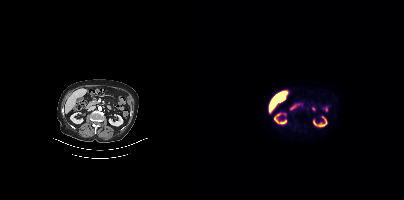
{"modality":"PSMA PET/CT","view":"axial","tracer":"18F","image_size":[404,200],"boxes_on":"pet_panel","coord_format":"x0,y0,x1,y1","psma_avid_lesions":false}